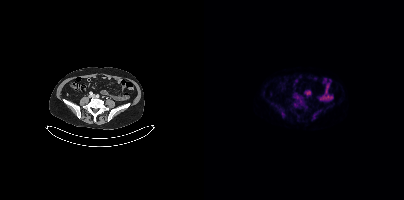
{"image_size":[404,200],"boxes_on":"pet_panel","coord_format":"x0,y0,x1,y1","psma_avid_lesions":false,"modality":"PSMA PET/CT","view":"axial","tracer":"[18F]PSMA-1007"}